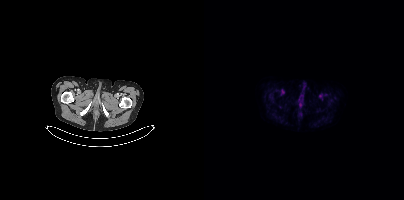
Technique: Left: CT. Right: PSMA PET, same axial level, [18F]PSMA-1007 tracer.
Findings: Negative for PSMA-avid disease on this slice.